modality: PSMA PET/CT | tracer: 18F-PSMA | view: axial | PET matrix: 200×200
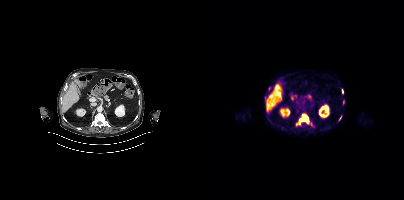
Coordinates are pixels of the whole 404×200 image, on the PET (right) panel. (showing 6 of 7 foci) PSMA-avid tumor lesion bounding boxes (x0,y0,x1,y1): [296,114,308,125] [309,123,313,126] [343,100,344,104] [339,116,341,120]. Small PSMA-avid foci (2 to 4 PET voxels across) near (center x, center y): (269, 88) (342, 90).